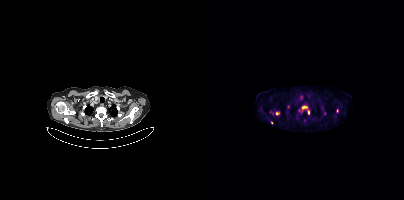
modality: PSMA PET/CT | tracer: 18F-PSMA | view: axial | PET matrix: 200×200
Coordinates are pixels of the whole 404×200 image, on the PET (right) panel. (showing 6 of 7 foci) PSMA-avid tumor lesion bounding box (x0, y0)-(x1, y1): (302, 106)-(306, 108). Small PSMA-avid foci (2 to 4 PET voxels across) near (center x, center y): (277, 113) | (288, 106) | (308, 112) | (337, 110) | (271, 122).